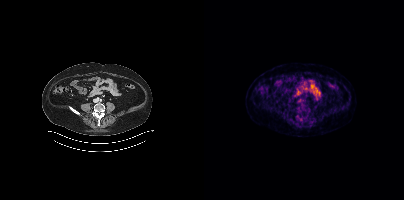
Findings: This slice has no annotated PSMA-avid lesion.
- Two-panel axial: CT | PSMA PET, 18F-PSMA tracer
- acquired on Siemens Biograph mCT Flow 20
- slice position z = -1350 mm